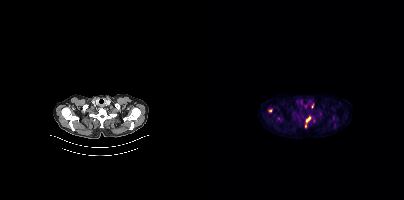
Findings: Coordinates are pixels of the whole 404×200 image, on the PET (right) panel. PSMA-avid tumor lesion bounding box (x0, y0)-(x1, y1): (306, 116)-(310, 122). Small PSMA-avid foci (2 to 4 PET voxels across) near (center x, center y): (305, 125) | (312, 105) | (270, 110).
Technique: Two-panel axial: CT | PSMA PET, 18F tracer. PET matrix 200×200, 4.1 mm in-plane voxel size.